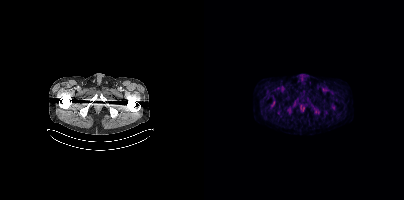
Left: CT. Right: PSMA PET, same axial level, [18F]PSMA-1007 tracer. Slice 65 of 454. Negative for PSMA-avid disease on this slice.